Left: CT. Right: PSMA PET, same axial level, [18F]PSMA-1007 tracer. Slice 164 of 450. PET matrix 200×200, 4.1 mm in-plane voxel size.
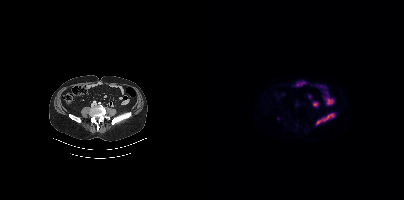
Coordinates are pixels of the whole 404×200 image, on the PET (right) panel. PSMA-avid tumor lesion bounding boxes (x0, y0)-(x1, y1): (324, 113)-(334, 120) | (316, 120)-(322, 123).